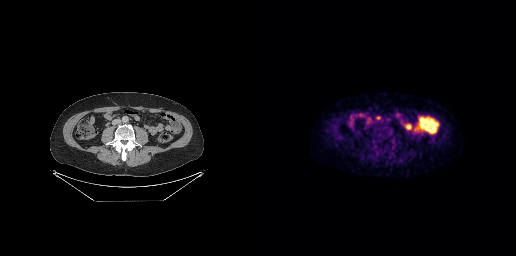
Findings: Coordinates are pixels of the whole 516×256 image, on the PET (right) panel. Small PSMA-avid focus (2 to 4 PET voxels across) near (center x, center y): (378, 117).
Technique: Two-panel axial: CT | PSMA PET, [18F]PSMA-1007 tracer. acquired on GE Discovery 690.